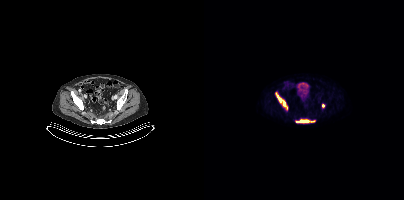
Coordinates are pixels of the whole 404×200 image, on the PET (right) panel. PSMA-avid tumor lesion bounding boxes (x0,y0,x1,y1): [275,92,287,109], [296,119,314,122]. Small PSMA-avid focus (2 to 4 PET voxels across) near (center x, center y): (323, 105).
modality: PSMA PET/CT | tracer: 18F-PSMA | view: axial